modality: PSMA PET/CT | tracer: [18F]PSMA-1007 | view: axial | PET matrix: 200×200
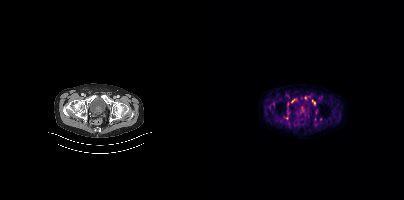
Coordinates are pixels of the whole 404×200 image, on the PET (right) panel. (showing 2 of 4 foci) Small PSMA-avid foci (2 to 4 PET voxels across) near (center x, center y): (292, 100) | (320, 118).